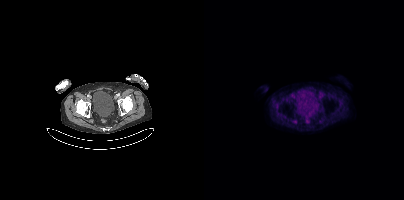
Findings: No tumor lesions annotated on this slice.
- Two-panel axial: CT | PSMA PET, 18F tracer
- slice position z = -1513 mm